- Paired axial CT (left) and PSMA PET (right), [18F]PSMA-1007 tracer
- acquired on Siemens Biograph mCT Flow 20
- slice 310 of 409
- PET matrix 200×200, 4.1 mm in-plane voxel size
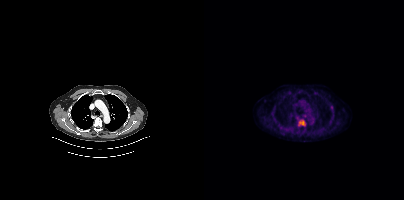
Findings: Coordinates are pixels of the whole 404×200 image, on the PET (right) panel. PSMA-avid tumor lesion bounding box (x1, y1, x2, y2): x1=298 y1=119 x2=305 y2=126.